Head region blanked for anonymization (face removed).
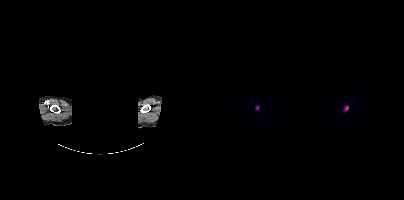
Coordinates are pixels of the whole 404×200 image, on the PET (right) panel. PSMA-avid tumor lesion bounding boxes (x0,y0,x1,y1): [343,105,348,112] [255,105,259,110].